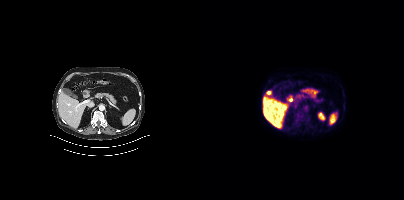
This slice has no annotated PSMA-avid lesion. Left: CT. Right: PSMA PET, same axial level, [18F]PSMA-1007 tracer. Acquired on Siemens Biograph mCT Flow 20. Slice 227 of 425. PET matrix 200×200, 4.1 mm in-plane voxel size.